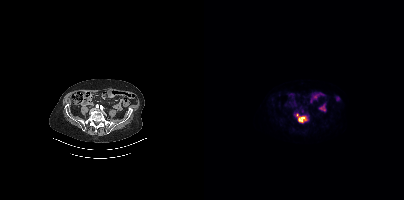
{"modality":"PSMA PET/CT","view":"axial","tracer":"18F","image_size":[404,200],"boxes_on":"pet_panel","coord_format":"x0,y0,x1,y1","lesion_bboxes":[[294,113,308,123]]}